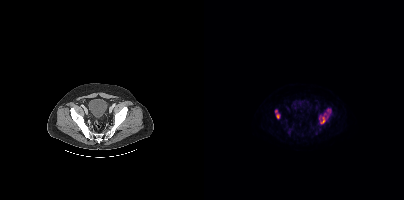
modality: PSMA PET/CT | tracer: 18F-PSMA | view: axial
Coordinates are pixels of the whole 404×200 image, on the PET (right) panel. PSMA-avid tumor lesion bounding boxes (x0,y0,x1,y1): [319,109,330,124]; [275,109,279,118].